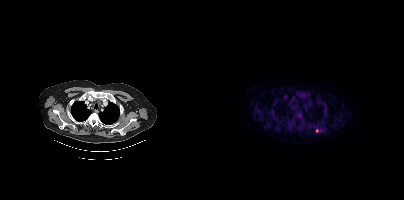
Coordinates are pixels of the whole 404×200 image, on the PET (right) panel. Small PSMA-avid focus (2 to 4 PET voxels across) near (center x, center y): (317, 130). Two-panel axial: CT | PSMA PET, 18F-PSMA tracer. Acquired on Siemens Biograph mCT Flow 20. PET matrix 200×200, 4.1 mm in-plane voxel size.